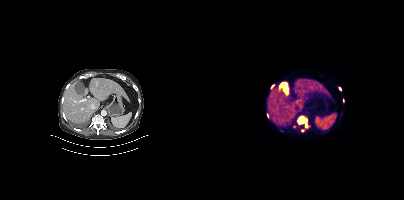
- Left: CT. Right: PSMA PET, same axial level, 18F-PSMA tracer
- acquired on Siemens Biograph mCT Flow 20
Findings: Coordinates are pixels of the whole 404×200 image, on the PET (right) panel. (showing 6 of 7 foci) PSMA-avid tumor lesion bounding boxes (x0,y0,x1,y1): [297,116,308,127]; [267,113,268,117]. Small PSMA-avid foci (2 to 4 PET voxels across) near (center x, center y): (339, 88); (272, 86); (343, 100); (302, 130).